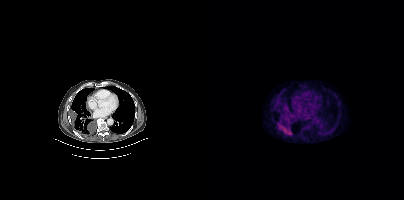
Paired axial CT (left) and PSMA PET (right), [18F]PSMA-1007 tracer. Slice 269 of 429. PET matrix 200×200, 4.1 mm in-plane voxel size. Coordinates are pixels of the whole 404×200 image, on the PET (right) panel. PSMA-avid tumor lesion bounding boxes (x1, y1, x2, y2): x1=277 y1=122 x2=291 y2=135; x1=286 y1=109 x2=291 y2=114.